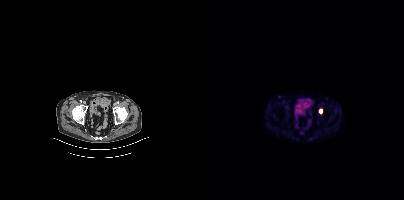
Coordinates are pixels of the whole 404×200 image, on the PET (right) panel. PSMA-avid tumor lesion bounding box (x0, y0)-(x1, y1): (319, 109)-(322, 113). Paired axial CT (left) and PSMA PET (right), 18F-PSMA tracer. PET matrix 200×200, 4.1 mm in-plane voxel size.